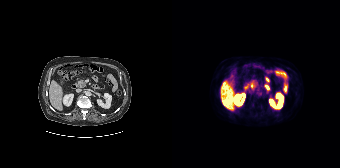
Findings: Negative for PSMA-avid disease on this slice.
- Two-panel axial: CT | PSMA PET, [18F]PSMA-1007 tracer
- acquired on Siemens Biograph 64-4R TruePoint